Paired axial CT (left) and PSMA PET (right), 18F tracer. Acquired on Siemens Biograph mCT Flow 20. Slice 258 of 411.
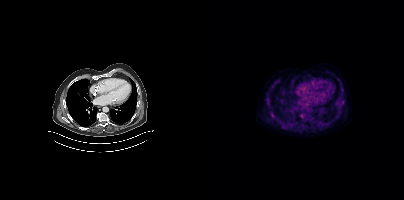
Only PSMA-avid lesion pieces thinner than 2 PET voxels on this slice (not listed).